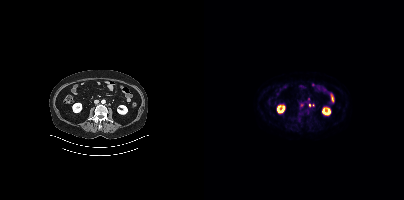
{"modality":"PSMA PET/CT","view":"axial","tracer":"18F-PSMA","image_size":[404,200],"boxes_on":"pet_panel","coord_format":"x0,y0,x1,y1","partial":true,"lesion_bboxes":[],"small_foci_centers":[[309,105]]}